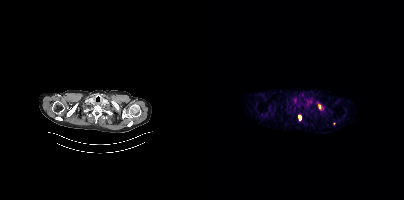
{"modality":"PSMA PET/CT","view":"axial","tracer":"68Ga-PSMA","image_size":[404,200],"boxes_on":"pet_panel","coord_format":"x0,y0,x1,y1","partial":true,"lesion_bboxes":[],"small_foci_centers":[[319,106],[299,117]]}